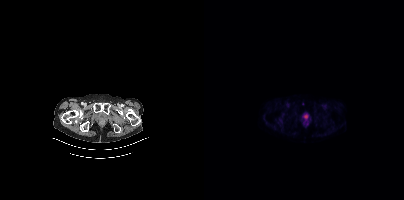
Findings: Coordinates are pixels of the whole 404×200 image, on the PET (right) panel. Small PSMA-avid focus (2 to 4 PET voxels across) near (center x, center y): (302, 103).
Technique: Two-panel axial: CT | PSMA PET, [68Ga]Ga-PSMA-11 tracer. PET matrix 200×200, 4.1 mm in-plane voxel size.